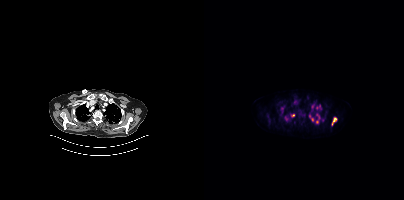
Coordinates are pixels of the whole 404×200 image, on the PET (right) panel. PSMA-avid tumor lesion bounding boxes (x0, y0)-(x1, y1): (316, 105)-(321, 109) / (332, 117)-(336, 125) / (309, 115)-(313, 121). Small PSMA-avid foci (2 to 4 PET voxels across) near (center x, center y): (292, 115) / (317, 121) / (286, 119) / (318, 115) / (312, 106).